- Two-panel axial: CT | PSMA PET, 18F tracer
- acquired on Siemens Biograph mCT Flow 20
- slice position z = 1057 mm
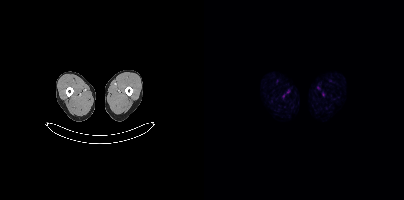
Findings: No tumor lesions annotated on this slice.